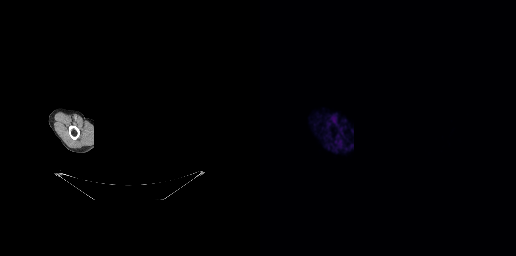
This slice has no annotated PSMA-avid lesion. Head region blanked for anonymization (face removed). Left: CT. Right: PSMA PET, same axial level, 68Ga tracer. Acquired on GE Discovery 690. Slice 243 of 263. PET matrix 256×256, 2.7 mm in-plane voxel size.